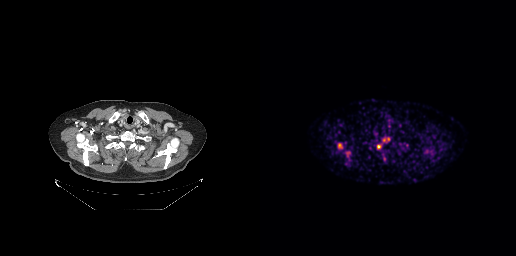
Coordinates are pixels of the whole 516×256 image, on the PET (right) panel. (showing 5 of 6 foci) PSMA-avid tumor lesion bounding boxes (x1, y1, x2, y2): x1=337 y1=143 x2=342 y2=149 / x1=346 y1=151 x2=350 y2=157 / x1=377 y1=144 x2=381 y2=148. Small PSMA-avid foci (2 to 4 PET voxels across) near (center x, center y): (384, 139) / (388, 138).